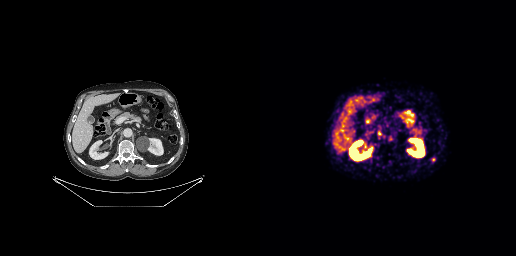
Coordinates are pixels of the whole 516×256 image, on the PET (right) panel. (showing 1 of 2 foci) Small PSMA-avid focus (2 to 4 PET voxels across) near (center x, center y): (379, 132). Paired axial CT (left) and PSMA PET (right), 68Ga-PSMA tracer. Acquired on GE Discovery 690.